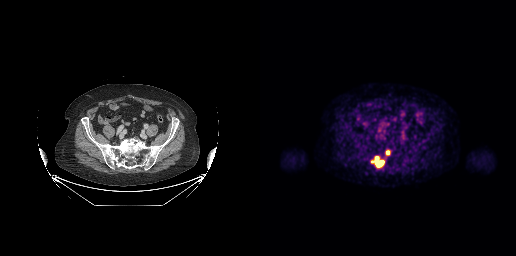
{"modality":"PSMA PET/CT","view":"axial","tracer":"[18F]PSMA-1007","image_size":[516,256],"boxes_on":"pet_panel","coord_format":"x0,y0,x1,y1","lesion_bboxes":[[371,156,384,167],[386,150,390,155]]}